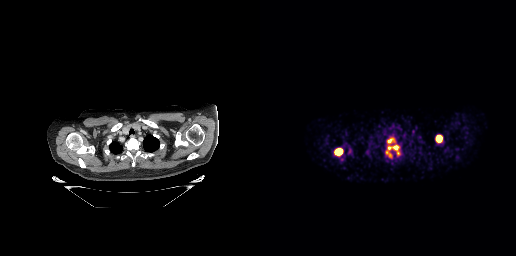
{"modality":"PSMA PET/CT","view":"axial","tracer":"[68Ga]Ga-PSMA-11","image_size":[516,256],"boxes_on":"pet_panel","coord_format":"x0,y0,x1,y1","partial":true,"lesion_bboxes":[[334,148,343,155],[436,135,441,141],[393,145,398,149],[388,139,392,142]],"small_foci_centers":[[389,148],[390,155]]}